modality: PSMA PET/CT | tracer: 68Ga | view: axial
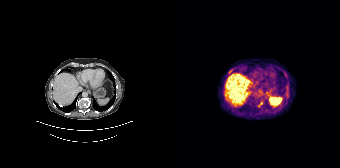
Coordinates are pixels of the whole 340×168 image, on the PET (right) panel. PSMA-avid tumor lesion bounding box (x0,y0,x1,y1): [258,101,262,107].